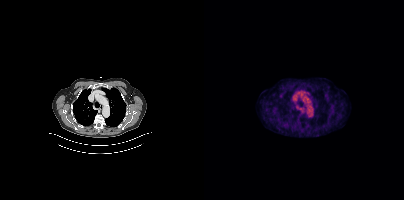
Findings: No tumor lesions annotated on this slice.
Technique: Paired axial CT (left) and PSMA PET (right), [18F]PSMA-1007 tracer. PET matrix 200×200, 4.1 mm in-plane voxel size.